Left: CT. Right: PSMA PET, same axial level, 18F-PSMA tracer. Acquired on Siemens Biograph mCT Flow 20. Slice position z = -932 mm. PET matrix 200×200, 4.1 mm in-plane voxel size.
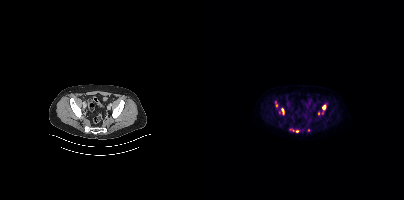
Coordinates are pixels of the whole 404×200 image, on the PET (right) panel. PSMA-avid tumor lesion bounding boxes (partial; 2 more foci not listed):
| # | x0 | y0 | x1 | y1 |
|---|---|---|---|---|
| 1 | 322 | 105 | 325 | 109 |
| 2 | 281 | 108 | 284 | 114 |
Small PSMA-avid foci (2 to 4 PET voxels across) near (center x, center y): (297, 131); (276, 105).